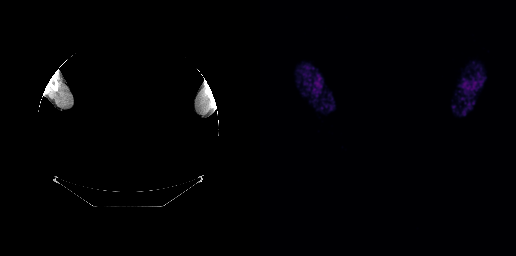
Face de-identified by blanking a block of the head.
No PSMA-avid tumor lesions on this slice.